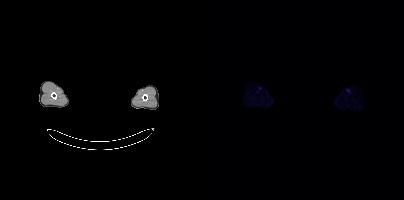
{"image_size":[404,200],"boxes_on":"pet_panel","coord_format":"x0,y0,x1,y1","psma_avid_lesions":false,"modality":"PSMA PET/CT","view":"axial","tracer":"[18F]PSMA-1007","de-identification":"head region blacked out before release"}